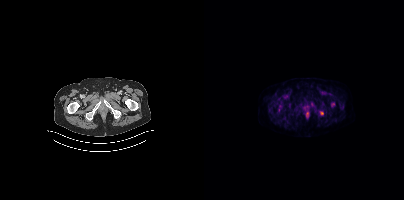
{"modality":"PSMA PET/CT","view":"axial","tracer":"18F-PSMA","image_size":[404,200],"boxes_on":"pet_panel","coord_format":"x0,y0,x1,y1","lesion_bboxes":[[331,102,334,106]],"small_foci_centers":[[322,113]]}